Technique: Two-panel axial: CT | PSMA PET, [18F]PSMA-1007 tracer. PET matrix 200×200, 4.1 mm in-plane voxel size.
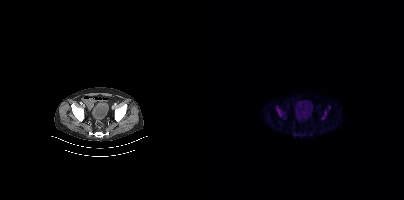
Findings: Coordinates are pixels of the whole 404×200 image, on the PET (right) panel. PSMA-avid tumor lesion bounding boxes (x0,y0,x1,y1): [276,106,282,116] [321,110,327,119]. Small PSMA-avid focus (2 to 4 PET voxels across) near (center x, center y): (294, 134).